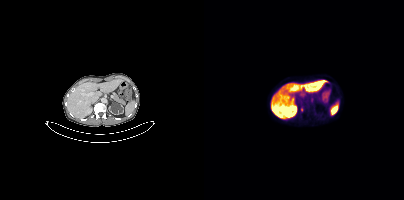
{"modality":"PSMA PET/CT","view":"axial","tracer":"[18F]PSMA-1007","image_size":[404,200],"boxes_on":"pet_panel","coord_format":"x0,y0,x1,y1","lesion_bboxes":[[301,107,303,111]]}